- Paired axial CT (left) and PSMA PET (right), 18F-PSMA tracer
- slice 100 of 429
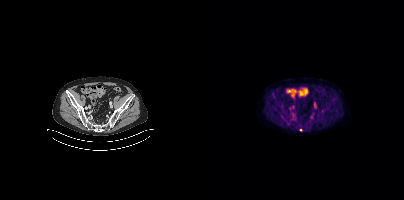
Findings: Coordinates are pixels of the whole 404×200 image, on the PET (right) panel. Small PSMA-avid focus (2 to 4 PET voxels across) near (center x, center y): (300, 129).